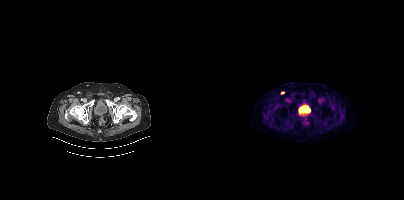
{"image_size":[404,200],"boxes_on":"pet_panel","coord_format":"x0,y0,x1,y1","lesion_bboxes":[],"small_foci_centers":[[282,92]],"modality":"PSMA PET/CT","view":"axial","tracer":"18F-PSMA"}